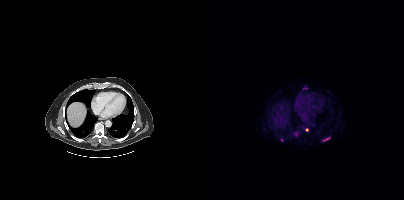
Coordinates are pixels of the whole 404×200 image, on the PET (right) panel. (showing 3 of 4 foci) PSMA-avid tumor lesion bounding box (x0, y0)-(x1, y1): (322, 137)-(329, 141). Small PSMA-avid foci (2 to 4 PET voxels across) near (center x, center y): (307, 129); (282, 140). Paired axial CT (left) and PSMA PET (right), [18F]PSMA-1007 tracer. Acquired on Siemens Biograph mCT Flow 20. Slice 265 of 417.